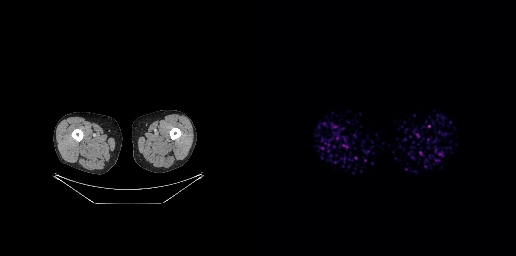
modality: PSMA PET/CT | tracer: 18F | view: axial
Negative for PSMA-avid disease on this slice.